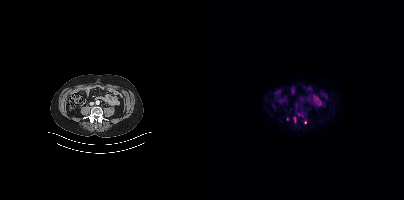
Left: CT. Right: PSMA PET, same axial level, 18F tracer. Slice 158 of 429. PET matrix 200×200, 4.1 mm in-plane voxel size. Coordinates are pixels of the whole 404×200 image, on the PET (right) panel. (showing 1 of 3 foci) PSMA-avid tumor lesion bounding box (x0,y0,x1,y1): [294,118,296,122].